Technique: Left: CT. Right: PSMA PET, same axial level, 18F-PSMA tracer.
Note: Privacy masking over the head, with the pixels inside a rectangle set to black.
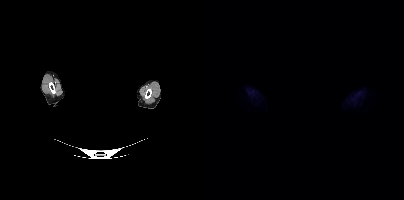
Findings: This slice has no annotated PSMA-avid lesion.